- Paired axial CT (left) and PSMA PET (right), [18F]PSMA-1007 tracer
- acquired on Siemens Biograph mCT Flow 20
- slice position z = -870 mm
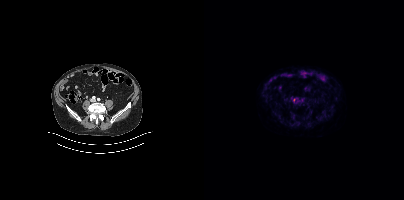
Findings: Only PSMA-avid lesion pieces thinner than 2 PET voxels on this slice (not listed).